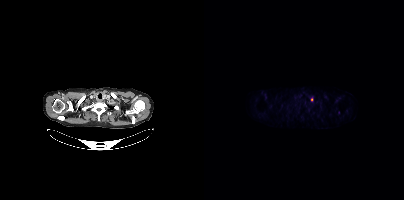
Technique: Two-panel axial: CT | PSMA PET, [18F]PSMA-1007 tracer. PET matrix 200×200, 4.1 mm in-plane voxel size.
Findings: Coordinates are pixels of the whole 404×200 image, on the PET (right) panel. PSMA-avid tumor lesion bounding box (x1, y1, x2, y2): x1=311 y1=97 x2=313 y2=101.